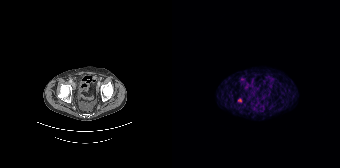
{"image_size":[340,168],"boxes_on":"pet_panel","coord_format":"x0,y0,x1,y1","partial":true,"lesion_bboxes":[[238,98,241,102]],"modality":"PSMA PET/CT","view":"axial","tracer":"[68Ga]Ga-PSMA-11"}